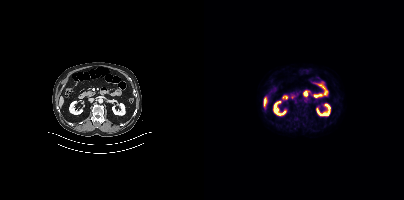
- Two-panel axial: CT | PSMA PET, [18F]PSMA-1007 tracer
- acquired on Siemens Biograph mCT Flow 20
- slice position z = -744 mm
Findings: No PSMA-avid tumor lesions on this slice.